modality: PSMA PET/CT | tracer: 18F-PSMA | view: axial | PET matrix: 200×200
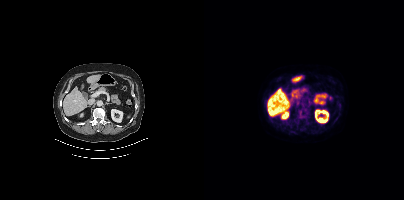
Coordinates are pixels of the whole 404×200 image, on the PET (right) panel. PSMA-avid tumor lesion bounding box (x0,y0,x1,y1): [297,108,307,118]. Small PSMA-avid foci (2 to 4 PET voxels across) near (center x, center y): (302, 126); (339, 103); (290, 123).